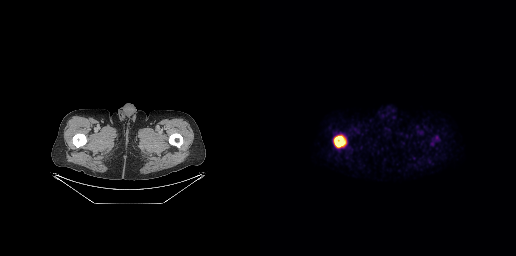
Coordinates are pixels of the whole 516×256 image, on the PET (right) panel. PSMA-avid tumor lesion bounding boxes:
| # | x0 | y0 | x1 | y1 |
|---|---|---|---|---|
| 1 | 334 | 135 | 346 | 147 |
Paired axial CT (left) and PSMA PET (right), [18F]PSMA-1007 tracer. Slice 50 of 299.